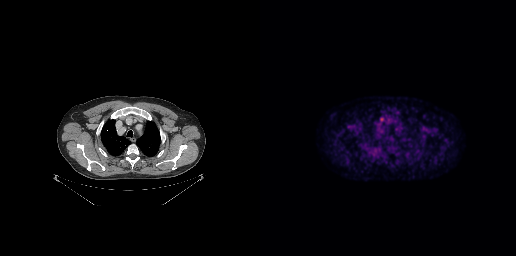
Only PSMA-avid lesion pieces thinner than 2 PET voxels on this slice (not listed).